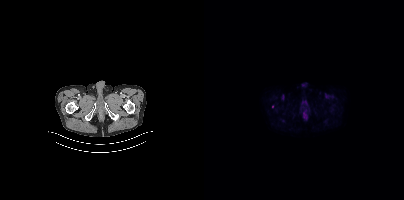
No tumor lesions annotated on this slice.
modality: PSMA PET/CT | tracer: 18F | view: axial